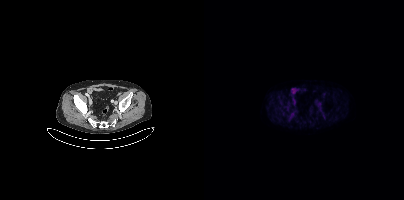
- Paired axial CT (left) and PSMA PET (right), 18F tracer
- PET matrix 200×200, 4.1 mm in-plane voxel size
Findings: No PSMA-avid tumor lesions on this slice.